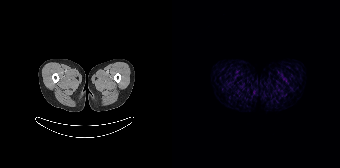
Negative for PSMA-avid disease on this slice.